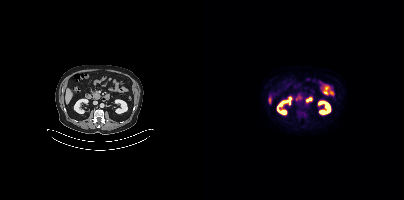
No tumor lesions annotated on this slice. Paired axial CT (left) and PSMA PET (right), 18F-PSMA tracer. Acquired on Siemens Biograph mCT Flow 20. Slice 179 of 389.